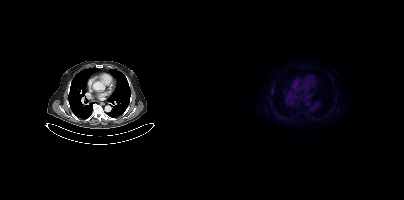
Only PSMA-avid lesion pieces thinner than 2 PET voxels on this slice (not listed).
modality: PSMA PET/CT | tracer: 18F-PSMA | view: axial